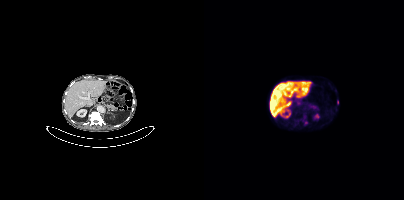
Coordinates are pixels of the whole 404×200 image, on the PET (right) panel. PSMA-avid tumor lesion bounding box (x0,y0,x1,y1): [303,120,307,124]. Small PSMA-avid focus (2 to 4 PET voxels across) near (center x, center y): (337, 102).
modality: PSMA PET/CT | tracer: 18F-PSMA | view: axial